- Paired axial CT (left) and PSMA PET (right), 18F-PSMA tracer
- acquired on Siemens Biograph mCT Flow 20
- slice 74 of 415
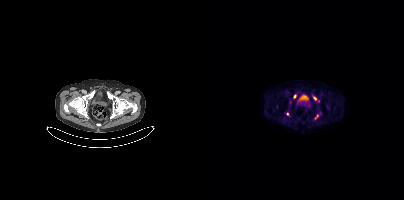
Findings: Coordinates are pixels of the whole 404×200 image, on the PET (right) panel. (showing 4 of 6 foci) Small PSMA-avid foci (2 to 4 PET voxels across) near (center x, center y): (314, 98) / (287, 113) / (316, 116) / (294, 96).